- Paired axial CT (left) and PSMA PET (right), [18F]PSMA-1007 tracer
- PET matrix 200×200, 4.1 mm in-plane voxel size
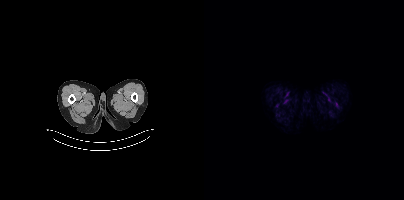
Findings: Negative for PSMA-avid disease on this slice.